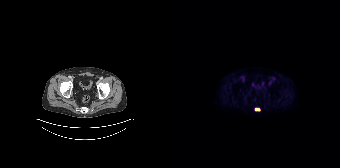
Paired axial CT (left) and PSMA PET (right), 18F-PSMA tracer. Slice 36 of 165. Coordinates are pixels of the whole 340×168 image, on the PET (right) panel. PSMA-avid tumor lesion bounding box (x1, y1, x2, y2): x1=255 y1=108 x2=260 y2=110.